Two-panel axial: CT | PSMA PET, 18F tracer. Slice 266 of 427.
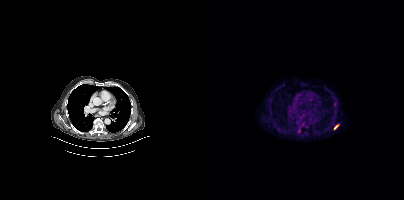
Coordinates are pixels of the whole 404×200 image, on the PET (right) panel. PSMA-avid tumor lesion bounding box (x1, y1, x2, y2): x1=334 y1=125 x2=338 y2=129.